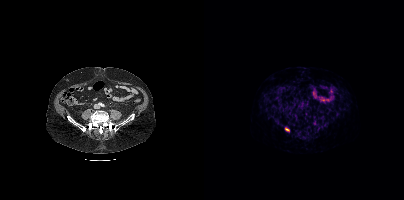
Coordinates are pixels of the whole 404×200 image, on the PET (right) panel. PSMA-avid tumor lesion bounding box (x0,y0,x1,y1): [285,128,289,130].